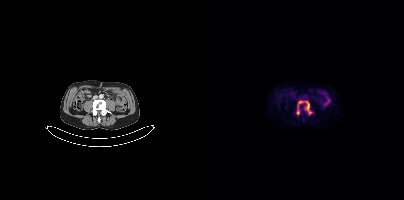
Coordinates are pixels of the whole 404×200 image, on the PET (right) panel. PSMA-avid tumor lesion bounding boxes:
| # | x0 | y0 | x1 | y1 |
|---|---|---|---|---|
| 1 | 296 | 100 | 312 | 114 |
Paired axial CT (left) and PSMA PET (right), 18F tracer. Acquired on Siemens Biograph mCT Flow 20. Slice position z = -1328 mm.